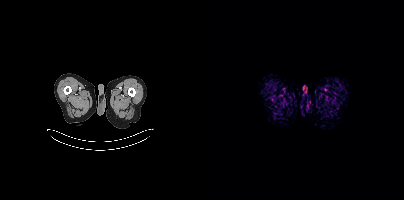
{"image_size":[404,200],"boxes_on":"pet_panel","coord_format":"x0,y0,x1,y1","psma_avid_lesions":false,"modality":"PSMA PET/CT","view":"axial","tracer":"18F-PSMA"}